Two-panel axial: CT | PSMA PET, 18F tracer. Slice position z = 94 mm.
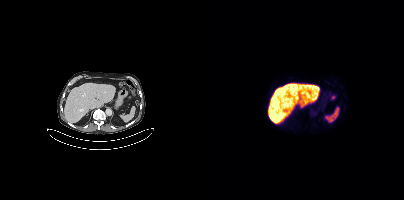
No PSMA-avid tumor lesions on this slice.